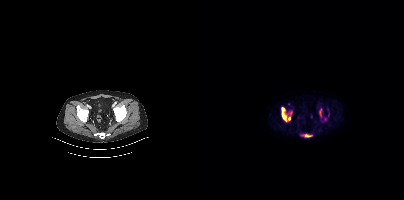
Technique: Two-panel axial: CT | PSMA PET, [18F]PSMA-1007 tracer. acquired on Siemens Biograph mCT Flow 20. slice 59 of 367. PET matrix 200×200, 4.1 mm in-plane voxel size.
Findings: Coordinates are pixels of the whole 404×200 image, on the PET (right) panel. (showing 3 of 5 foci) PSMA-avid tumor lesion bounding boxes (x0, y0)-(x1, y1): (281, 107)-(290, 121) / (319, 109)-(321, 116) / (305, 134)-(311, 137).